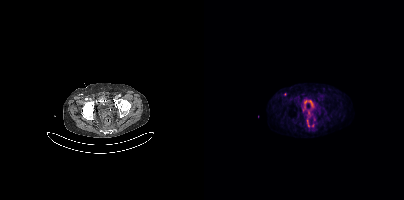
{"modality":"PSMA PET/CT","view":"axial","tracer":"18F","image_size":[404,200],"boxes_on":"pet_panel","coord_format":"x0,y0,x1,y1","partial":true,"lesion_bboxes":[[307,120,309,126]],"small_foci_centers":[[285,94],[308,112],[312,125]]}